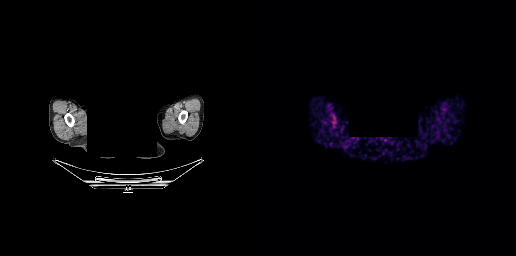
{"modality":"PSMA PET/CT","view":"axial","tracer":"68Ga-PSMA","image_size":[516,256],"boxes_on":"pet_panel","coord_format":"x0,y0,x1,y1","de-identification":"head region blanked (face removed)","psma_avid_lesions":false}